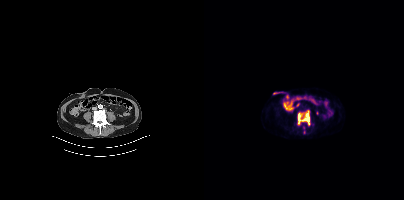
modality: PSMA PET/CT | tracer: 18F-PSMA | view: axial
Coordinates are pixels of the whole 404×200 image, on the PET (right) panel. PSMA-avid tumor lesion bounding box (x1, y1, x2, y2): x1=298 y1=113 x2=309 y2=125.